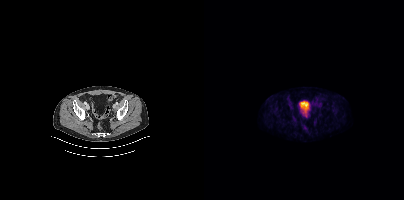
No PSMA-avid tumor lesions on this slice.